modality: PSMA PET/CT | tracer: 68Ga-PSMA | view: axial
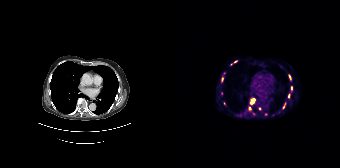
Coordinates are pixels of the whole 340×168 image, on the PET (right) panel. (showing 12 of 14 foci) PSMA-avid tumor lesion bounding boxes (x0, y0)-(x1, y1): (250, 98)-(255, 104) | (283, 103)-(285, 108) | (289, 75)-(290, 79) | (222, 77)-(223, 81). Small PSMA-avid foci (2 to 4 PET voxels across) near (center x, center y): (291, 87) | (288, 95) | (249, 108) | (224, 103) | (221, 92) | (253, 113) | (235, 61) | (259, 108).